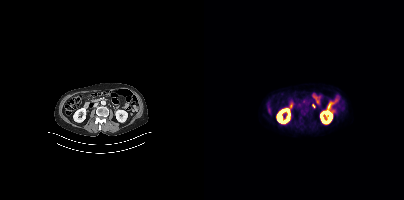
Coordinates are pixels of the whole 404×200 image, on the PET (right) panel. Small PSMA-avid foci (2 to 4 PET voxels across) near (center x, center y): (313, 105) | (303, 101).